modality: PSMA PET/CT | tracer: 18F | view: axial
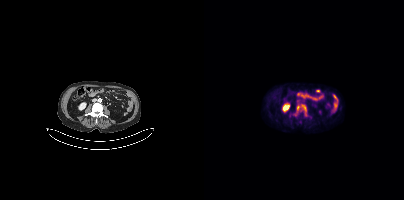
Coordinates are pixels of the whole 404×200 image, on the PET (right) panel. (showing 1 of 2 foci) PSMA-avid tumor lesion bounding box (x1, y1, x2, y2): x1=297 y1=104 x2=306 y2=115.